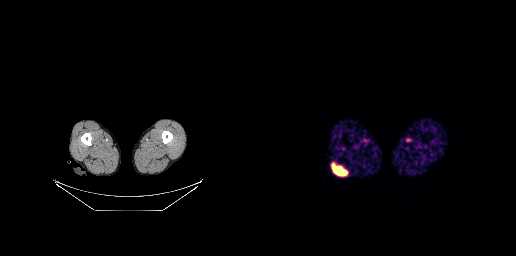
Two-panel axial: CT | PSMA PET, [68Ga]Ga-PSMA-11 tracer. Negative for PSMA-avid disease on this slice.